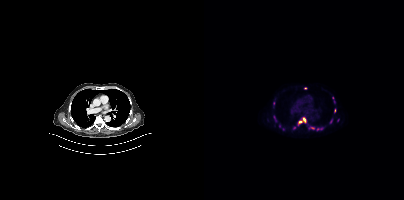
{"modality":"PSMA PET/CT","view":"axial","tracer":"18F-PSMA","image_size":[404,200],"boxes_on":"pet_panel","coord_format":"x0,y0,x1,y1","partial":true,"lesion_bboxes":[[303,118,305,122]],"small_foci_centers":[[300,121],[305,88]]}